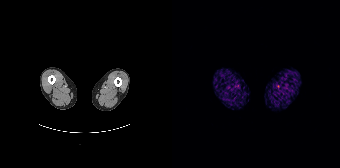
No PSMA-avid tumor lesions on this slice.